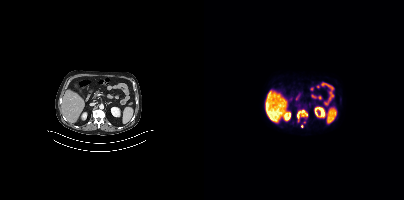
{"modality":"PSMA PET/CT","view":"axial","tracer":"18F","image_size":[404,200],"boxes_on":"pet_panel","coord_format":"x0,y0,x1,y1","partial":true,"lesion_bboxes":[[297,109,307,121]],"small_foci_centers":[[302,126]]}